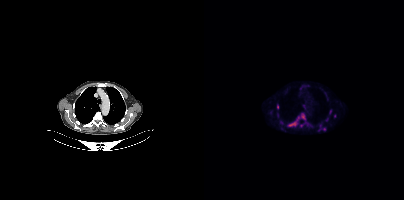
Coordinates are pixels of the whole 404×200 image, on the PET (right) panel. PSMA-avid tumor lesion bounding boxes (partial; 1 more focus not listed):
| # | x0 | y0 | x1 | y1 |
|---|---|---|---|---|
| 1 | 290 | 113 | 305 | 126 |
| 2 | 277 | 105 | 278 | 109 |
Small PSMA-avid foci (2 to 4 PET voxels across) near (center x, center y): (324, 129); (330, 111); (270, 112); (301, 125); (334, 115).
Paired axial CT (left) and PSMA PET (right), [18F]PSMA-1007 tracer. Slice position z = 412 mm. PET matrix 200×200, 4.1 mm in-plane voxel size.